modality: PSMA PET/CT | tracer: 18F-PSMA | view: axial | PET matrix: 200×200
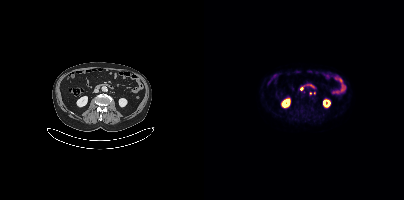
No PSMA-avid tumor lesions on this slice.